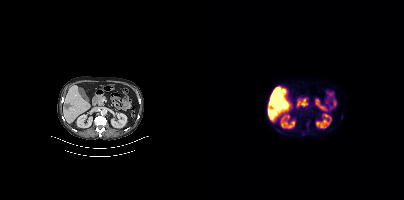
{"image_size":[404,200],"boxes_on":"pet_panel","coord_format":"x0,y0,x1,y1","lesion_bboxes":[],"small_foci_centers":[[307,123]],"modality":"PSMA PET/CT","view":"axial","tracer":"18F-PSMA"}